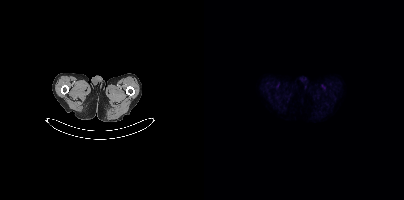
Left: CT. Right: PSMA PET, same axial level, [18F]PSMA-1007 tracer. Acquired on Siemens Biograph mCT Flow 20. No PSMA-avid tumor lesions on this slice.